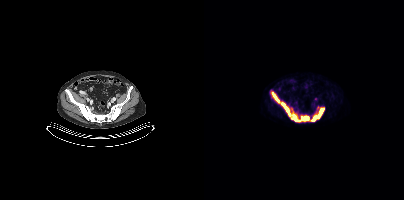
Findings: Coordinates are pixels of the whole 404×200 image, on the PET (right) panel. PSMA-avid tumor lesion bounding boxes (x0,y0,x1,y1): [271,92,290,116]; [293,114,308,121]; [311,108,324,121].
Technique: Left: CT. Right: PSMA PET, same axial level, 18F-PSMA tracer. acquired on Siemens Biograph mCT Flow 20.